modality: PSMA PET/CT | tracer: 18F-PSMA | view: axial
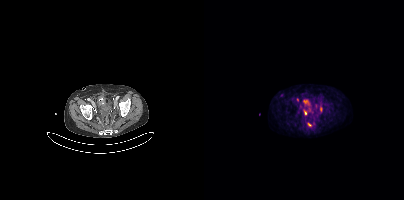
Coordinates are pixels of the whole 404×200 image, on the PET (right) panel. (showing 5 of 7 foci) PSMA-avid tumor lesion bounding boxes (x1, y1, x2, y2): x1=320 y1=105 x2=322 y2=112; x1=303 y1=109 x2=307 y2=115; x1=307 y1=122 x2=311 y2=126. Small PSMA-avid foci (2 to 4 PET voxels across) near (center x, center y): (297, 99); (281, 95).